Technique: Two-panel axial: CT | PSMA PET, [18F]PSMA-1007 tracer. acquired on Siemens Biograph 64-4R TruePoint. slice position z = -1529 mm. PET matrix 168×168, 4.1 mm in-plane voxel size.
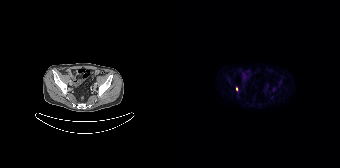
Findings: Coordinates are pixels of the whole 340×168 image, on the PET (right) panel. PSMA-avid tumor lesion bounding box (x1, y1, x2, y2): x1=236 y1=87 x2=238 y2=91.